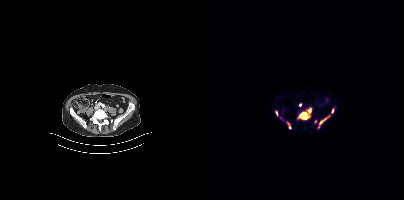
{"image_size":[404,200],"boxes_on":"pet_panel","coord_format":"x0,y0,x1,y1","lesion_bboxes":[[299,112,309,119],[318,116,329,127],[308,108,311,113],[287,122,290,128],[331,109,333,113],[276,111,277,115]],"small_foci_centers":[[300,105],[280,117],[315,121]],"modality":"PSMA PET/CT","view":"axial","tracer":"18F-PSMA"}